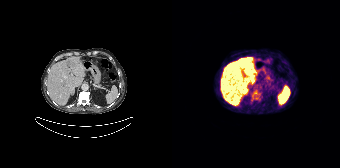
{"modality":"PSMA PET/CT","view":"axial","tracer":"68Ga-PSMA","image_size":[340,168],"boxes_on":"pet_panel","coord_format":"x0,y0,x1,y1","lesion_bboxes":[[226,57,252,71],[236,81,247,91],[235,95,241,103]],"small_foci_centers":[[236,73],[254,71],[243,78],[258,97]]}